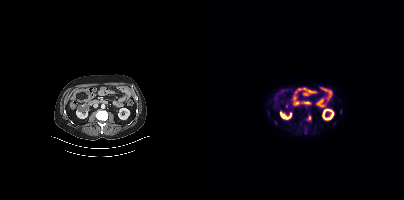
Coordinates are pixels of the whole 404×200 image, on the PET (right) panel. PSMA-avid tumor lesion bounding box (x1, y1, x2, y2): x1=307 y1=115 x2=311 y2=120. Small PSMA-avid focus (2 to 4 PET voxels across) near (center x, center y): (305, 132).